modality: PSMA PET/CT | tracer: 68Ga-PSMA | view: axial
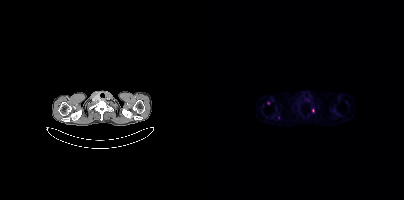
Coordinates are pixels of the whole 404×200 image, on the PET (right) panel. Small PSMA-avid foci (2 to 4 PET voxels across) near (center x, center y): (312, 110) | (278, 117) | (268, 102).